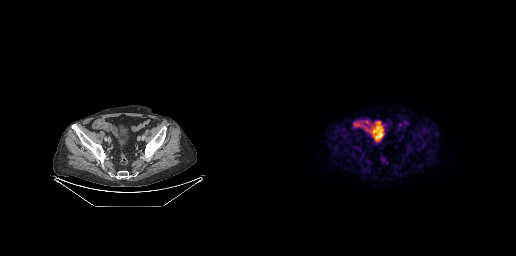
Technique: Paired axial CT (left) and PSMA PET (right), 18F-PSMA tracer. slice 71 of 263. PET matrix 256×256, 2.7 mm in-plane voxel size.
Findings: No PSMA-avid tumor lesions on this slice.